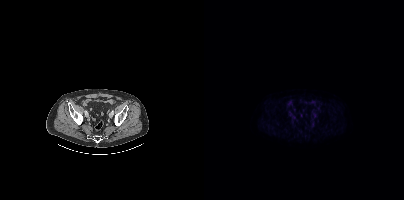
This slice has no annotated PSMA-avid lesion.